Facial anatomy redacted by setting a rectangular region of the head to black. Two-panel axial: CT | PSMA PET, 18F tracer.
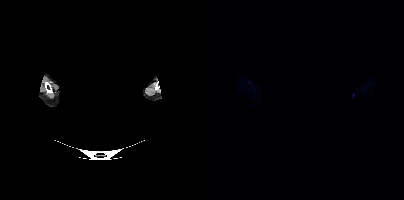
No PSMA-avid tumor lesions on this slice.